Left: CT. Right: PSMA PET, same axial level, 18F-PSMA tracer. Acquired on Siemens Biograph mCT Flow 20. PET matrix 200×200, 4.1 mm in-plane voxel size.
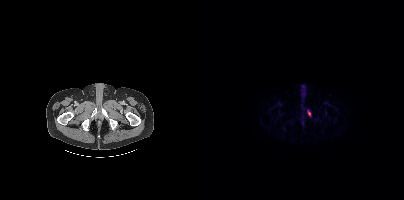
Coordinates are pixels of the whole 404×200 image, on the PET (right) panel. PSMA-avid tumor lesion bounding box (x0,y0,x1,y1): [307,111,310,115].